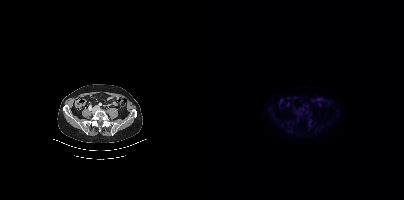
{"modality":"PSMA PET/CT","view":"axial","tracer":"[18F]PSMA-1007","image_size":[404,200],"boxes_on":"pet_panel","coord_format":"x0,y0,x1,y1","psma_avid_lesions":false}